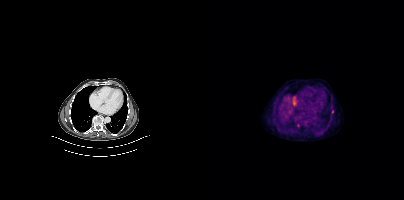
Technique: Left: CT. Right: PSMA PET, same axial level, 18F-PSMA tracer. acquired on Siemens Biograph mCT Flow 20. PET matrix 200×200, 4.1 mm in-plane voxel size.
Findings: Coordinates are pixels of the whole 404×200 image, on the PET (right) panel. Small PSMA-avid foci (2 to 4 PET voxels across) near (center x, center y): (332, 111) | (298, 125).